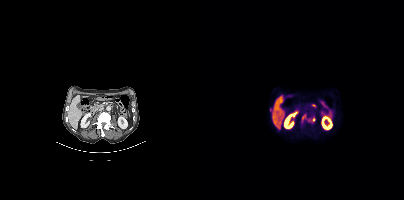
Findings: Coordinates are pixels of the whole 404×200 image, on the PET (right) panel. PSMA-avid tumor lesion bounding box (x0,y0,x1,y1): [302,114,309,122]. Small PSMA-avid focus (2 to 4 PET voxels across) near (center x, center y): (313, 119).
Technique: Two-panel axial: CT | PSMA PET, 18F-PSMA tracer. PET matrix 200×200, 4.1 mm in-plane voxel size.